Paired axial CT (left) and PSMA PET (right), 18F tracer. PET matrix 200×200, 4.1 mm in-plane voxel size.
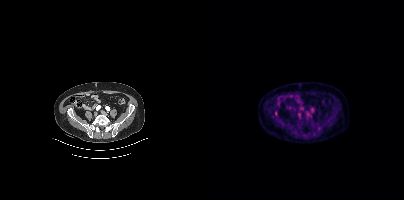
Coordinates are pixels of the whole 404×200 image, on the PET (right) panel. Small PSMA-avid focus (2 to 4 PET voxels across) near (center x, center y): (276, 112).